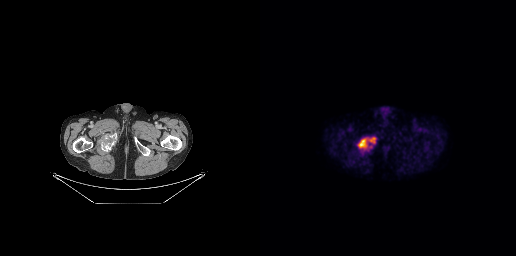
Technique: Paired axial CT (left) and PSMA PET (right), 18F-PSMA tracer. slice position z = -927 mm.
Findings: Coordinates are pixels of the whole 516×256 image, on the PET (right) panel. PSMA-avid tumor lesion bounding box (x0, y0)-(x1, y1): (357, 137)-(376, 149).